- Paired axial CT (left) and PSMA PET (right), 18F-PSMA tracer
- PET matrix 200×200, 4.1 mm in-plane voxel size
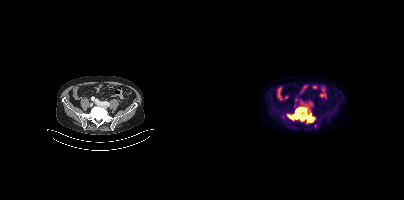
Findings: Coordinates are pixels of the whole 404×200 image, on the PET (right) panel. (showing 1 of 2 foci) PSMA-avid tumor lesion bounding box (x0,y0,x1,y1): [287,107,315,123].